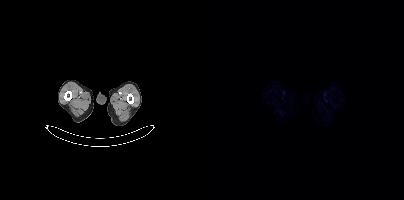
Negative for PSMA-avid disease on this slice.